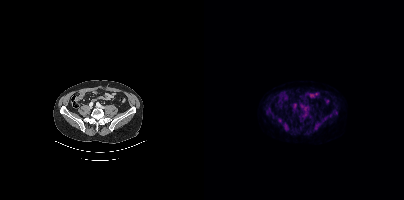
modality: PSMA PET/CT | tracer: 18F-PSMA | view: axial | PET matrix: 200×200
No PSMA-avid tumor lesions on this slice.